Two-panel axial: CT | PSMA PET, 18F tracer. Slice position z = -13 mm. PET matrix 256×256, 2.7 mm in-plane voxel size. A rectangle over the head was blacked out to remove identifiable facial features.
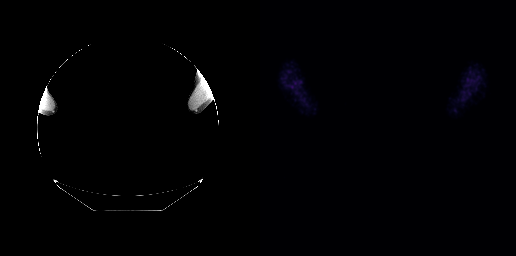
No PSMA-avid tumor lesions on this slice.